- Two-panel axial: CT | PSMA PET, 18F tracer
- acquired on Siemens Biograph mCT Flow 20
- PET matrix 200×200, 4.1 mm in-plane voxel size
- a rectangular block over the head has been blanked out for de-identification
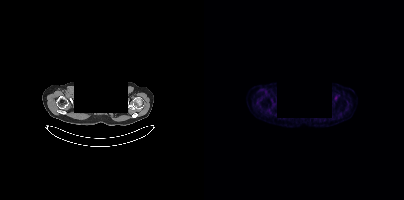
Findings: Negative for PSMA-avid disease on this slice.